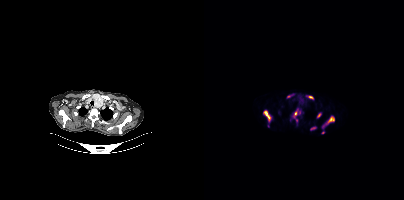
{"modality":"PSMA PET/CT","view":"axial","tracer":"18F-PSMA","image_size":[404,200],"boxes_on":"pet_panel","coord_format":"x0,y0,x1,y1","partial":true,"lesion_bboxes":[[263,110,271,122],[326,116,334,124],[293,109,298,117],[317,113,320,118],[308,96,313,98],[310,127,315,129]],"small_foci_centers":[[288,96],[299,112],[296,120],[322,132]]}